- Left: CT. Right: PSMA PET, same axial level, 68Ga-PSMA tracer
- acquired on Siemens Biograph 64-4R TruePoint
- slice position z = -1126 mm
- PET matrix 168×168, 4.1 mm in-plane voxel size
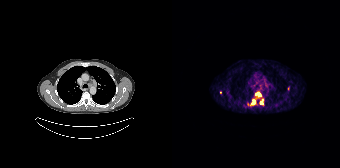
Findings: Coordinates are pixels of the whole 340×168 image, on the PET (right) panel. (showing 4 of 6 foci) PSMA-avid tumor lesion bounding boxes (x0, y0)-(x1, y1): (255, 91)-(261, 97) / (250, 99)-(255, 105) / (260, 99)-(263, 104). Small PSMA-avid focus (2 to 4 PET voxels across) near (center x, center y): (220, 92).